Left: CT. Right: PSMA PET, same axial level, 18F tracer. Acquired on Siemens Biograph mCT Flow 20. Slice 290 of 373. PET matrix 200×200, 4.1 mm in-plane voxel size.
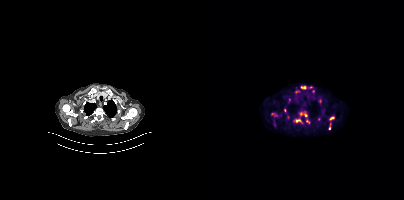
Coordinates are pixels of the whole 404×200 image, on the PET (right) panel. (showing 10 of 14 foci) PSMA-avid tumor lesion bounding boxes (x1, y1, x2, y2): x1=293 y1=111 x2=310 y2=124 / x1=273 y1=118 x2=276 y2=127 / x1=301 y1=85 x2=306 y2=88 / x1=329 y1=117 x2=334 y2=120 / x1=271 y1=113 x2=278 y2=115 / x1=329 y1=123 x2=330 y2=129. Small PSMA-avid foci (2 to 4 PET voxels across) near (center x, center y): (289, 100) / (313, 91) / (297, 91) / (284, 110).